Technique: Paired axial CT (left) and PSMA PET (right), 18F-PSMA tracer. acquired on Siemens Biograph mCT Flow 20. slice 204 of 393.
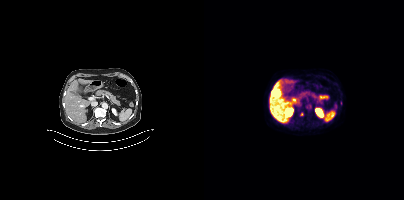
Findings: Only PSMA-avid lesion pieces thinner than 2 PET voxels on this slice (not listed).